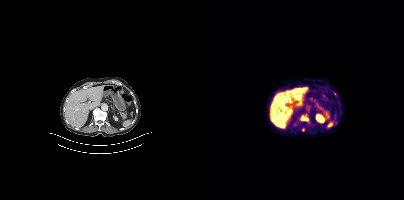
Coordinates are pixels of the whole 404×200 image, on the PET (right) panel. PSMA-avid tumor lesion bounding box (x1, y1, x2, y2): x1=301 y1=116 x2=308 y2=120. Small PSMA-avid foci (2 to 4 PET voxels across) near (center x, center y): (303, 129) / (334, 93). Two-panel axial: CT | PSMA PET, [18F]PSMA-1007 tracer.